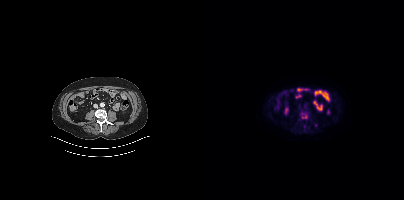
Two-panel axial: CT | PSMA PET, 18F tracer. PET matrix 200×200, 4.1 mm in-plane voxel size. Coordinates are pixels of the whole 404×200 image, on the PET (right) panel. (showing 3 of 5 foci) Small PSMA-avid foci (2 to 4 PET voxels across) near (center x, center y): (315, 125) (304, 126) (305, 116).